modality: PSMA PET/CT | tracer: 68Ga-PSMA | view: axial | PET matrix: 168×168
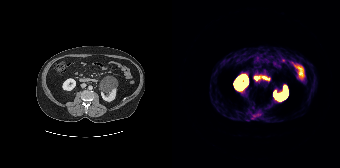
No tumor lesions annotated on this slice.